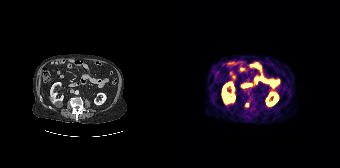
Coordinates are pixels of the whole 340×168 image, on the PET (right) panel. Small PSMA-avid focus (2 to 4 PET voxels across) near (center x, center y): (247, 105). Two-panel axial: CT | PSMA PET, [68Ga]Ga-PSMA-11 tracer. Slice 101 of 195.